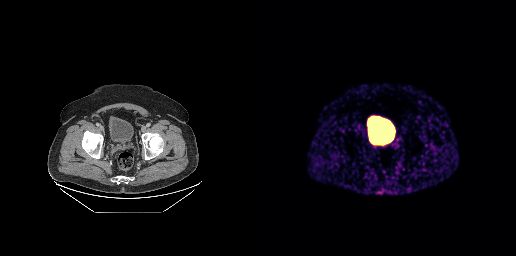
{"modality":"PSMA PET/CT","view":"axial","tracer":"[68Ga]Ga-PSMA-11","image_size":[516,256],"boxes_on":"pet_panel","coord_format":"x0,y0,x1,y1","lesion_bboxes":[[374,136,392,143]]}